Paired axial CT (left) and PSMA PET (right), [18F]PSMA-1007 tracer. Slice 193 of 466.
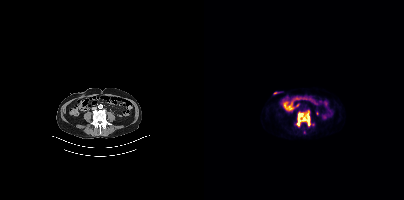
Coordinates are pixels of the whole 404×200 image, on the PET (right) panel. PSMA-avid tumor lesion bounding boxes:
| # | x0 | y0 | x1 | y1 |
|---|---|---|---|---|
| 1 | 296 | 112 | 310 | 126 |